The face region was removed for patient privacy by blanking a rectangle over the head.
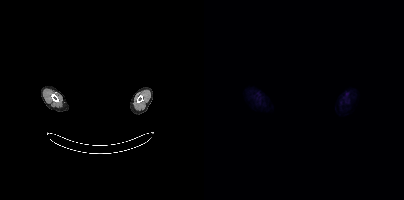
Negative for PSMA-avid disease on this slice.